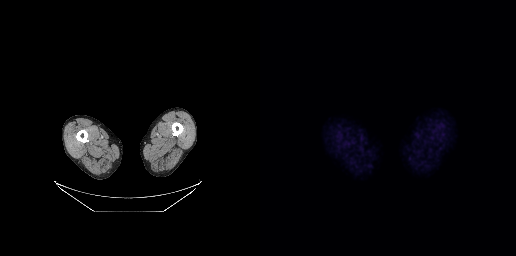
Technique: Two-panel axial: CT | PSMA PET, 18F tracer. acquired on GE Discovery 690. slice 16 of 299. PET matrix 256×256, 2.7 mm in-plane voxel size.
Findings: This slice has no annotated PSMA-avid lesion.